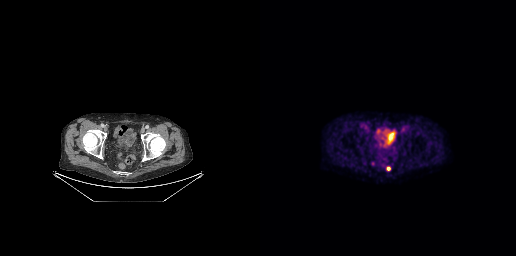
{"modality":"PSMA PET/CT","view":"axial","tracer":"18F-PSMA","image_size":[516,256],"boxes_on":"pet_panel","coord_format":"x0,y0,x1,y1","lesion_bboxes":[],"small_foci_centers":[[388,168]]}